Technique: Paired axial CT (left) and PSMA PET (right), 18F-PSMA tracer. acquired on Siemens Biograph 64-4R TruePoint. PET matrix 168×168, 4.1 mm in-plane voxel size.
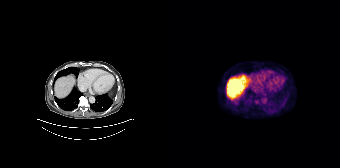
Findings: Coordinates are pixels of the whole 340×168 image, on the PET (right) panel. Small PSMA-avid focus (2 to 4 PET voxels across) near (center x, center y): (256, 101).